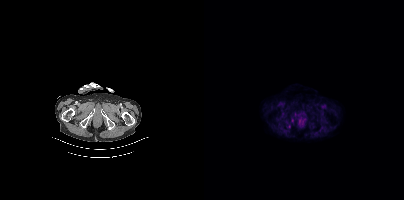
Paired axial CT (left) and PSMA PET (right), [18F]PSMA-1007 tracer. Slice position z = -288 mm. PET matrix 200×200, 4.1 mm in-plane voxel size. Only PSMA-avid lesion pieces thinner than 2 PET voxels on this slice (not listed).